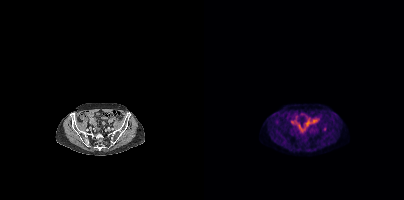
{"modality":"PSMA PET/CT","view":"axial","tracer":"[18F]PSMA-1007","image_size":[404,200],"boxes_on":"pet_panel","coord_format":"x0,y0,x1,y1","lesion_bboxes":[],"small_foci_centers":[[324,128]]}